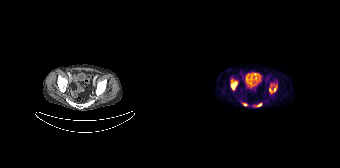
Findings: Coordinates are pixels of the whole 340×168 image, on the PET (right) panel. (showing 4 of 5 foci) PSMA-avid tumor lesion bounding boxes (x1, y1, x2, y2): x1=231 y1=79 x2=237 y2=90 / x1=269 y1=86 x2=277 y2=92 / x1=257 y1=103 x2=261 y2=106. Small PSMA-avid focus (2 to 4 PET voxels across) near (center x, center y): (244, 104).
Technique: Paired axial CT (left) and PSMA PET (right), [68Ga]Ga-PSMA-11 tracer. PET matrix 168×168, 4.1 mm in-plane voxel size.